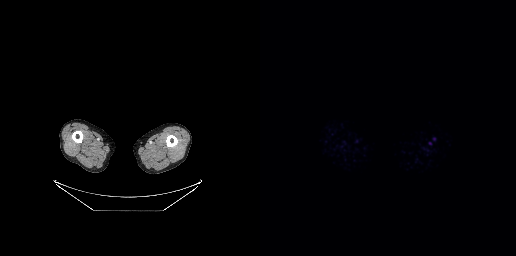
- Paired axial CT (left) and PSMA PET (right), 68Ga tracer
Findings: Negative for PSMA-avid disease on this slice.